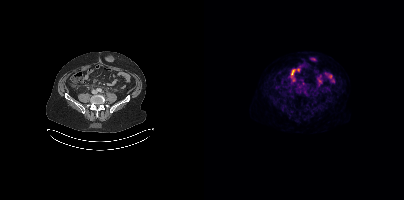
Technique: Two-panel axial: CT | PSMA PET, 18F-PSMA tracer. slice position z = -575 mm.
Findings: Coordinates are pixels of the whole 404×200 image, on the PET (right) panel. PSMA-avid tumor lesion bounding box (x0,y0,x1,y1): [303,90,308,95].